modality: PSMA PET/CT | tracer: 18F | view: axial
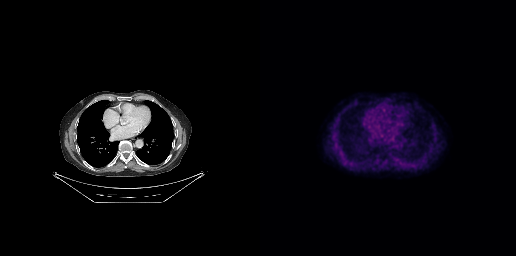
No PSMA-avid tumor lesions on this slice.